- Two-panel axial: CT | PSMA PET, 18F tracer
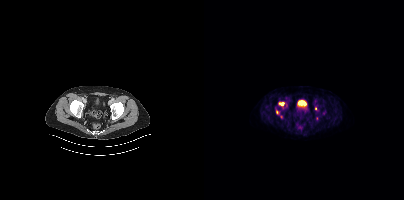
Findings: Coordinates are pixels of the whole 404×200 image, on the PET (right) panel. PSMA-avid tumor lesion bounding box (x0, y0)-(x1, y1): (279, 103)-(283, 105). Small PSMA-avid focus (2 to 4 PET voxels across) near (center x, center y): (276, 112).